Paired axial CT (left) and PSMA PET (right), [18F]PSMA-1007 tracer. Slice 375 of 431.
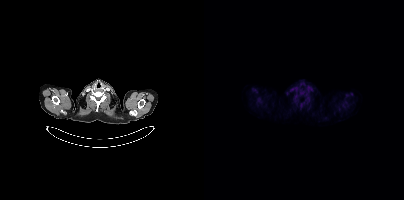
This slice has no annotated PSMA-avid lesion.